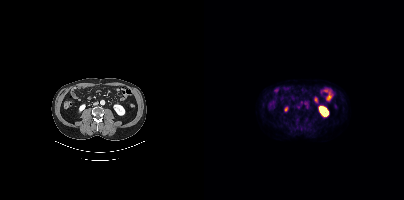
Only PSMA-avid lesion pieces thinner than 2 PET voxels on this slice (not listed). Paired axial CT (left) and PSMA PET (right), 18F tracer. Slice 172 of 438.